modality: PSMA PET/CT | tracer: 68Ga-PSMA | view: axial | PET matrix: 256×256
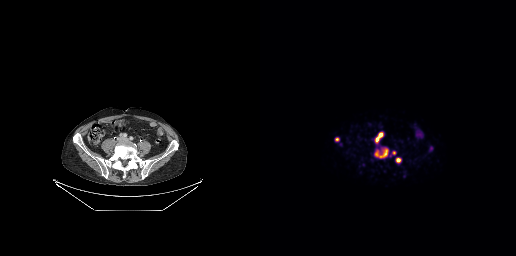
Coordinates are pixels of the whole 516×256 image, on the PET (right) panel. PSMA-avid tumor lesion bounding boxes (x1, y1, x2, y2): x1=375 y1=149 x2=388 y2=157 | x1=396 y1=158 x2=400 y2=162 | x1=376 y1=133 x2=382 y2=140 | x1=335 y1=137 x2=339 y2=141. Small PSMA-avid foci (2 to 4 PET voxels across) near (center x, center y): (393, 152) | (431, 148).